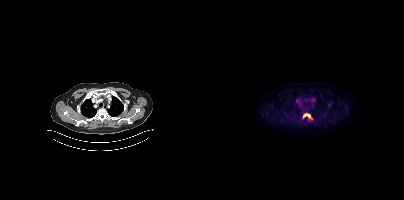
{"modality":"PSMA PET/CT","view":"axial","tracer":"[18F]PSMA-1007","image_size":[404,200],"boxes_on":"pet_panel","coord_format":"x0,y0,x1,y1","partial":true,"lesion_bboxes":[[303,114,312,119]]}